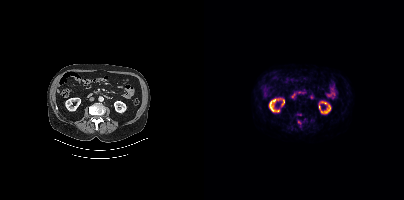
Findings: Coordinates are pixels of the whole 404×200 image, on the PET (right) panel. Small PSMA-avid focus (2 to 4 PET voxels across) near (center x, center y): (299, 122).
Technique: Left: CT. Right: PSMA PET, same axial level, 18F tracer. slice position z = -711 mm. PET matrix 200×200, 4.1 mm in-plane voxel size.